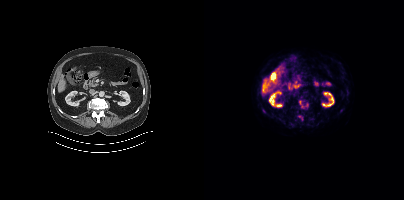
{"modality":"PSMA PET/CT","view":"axial","tracer":"[18F]PSMA-1007","image_size":[404,200],"boxes_on":"pet_panel","coord_format":"x0,y0,x1,y1","partial":true,"lesion_bboxes":[],"small_foci_centers":[[300,102]]}